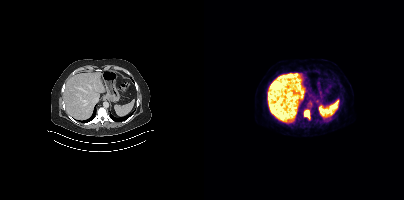
Coordinates are pixels of the whole 404×200 image, on the PET (right) panel. PSMA-avid tumor lesion bounding box (x1, y1, x2, y2): x1=304 y1=110 x2=310 y2=119.